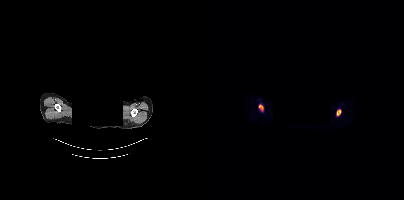
Coordinates are pixels of the whole 404×200 image, on the PET (right) panel. PSMA-avid tumor lesion bounding box (x0,y0,x1,y1): [337,110,340,115]. Small PSMA-avid focus (2 to 4 PET voxels across) near (center x, center y): (260, 106).
modality: PSMA PET/CT | tracer: [18F]PSMA-1007 | view: axial | deidentification: rectangular block over head set to black